Technique: Paired axial CT (left) and PSMA PET (right), [18F]PSMA-1007 tracer. slice position z = -1134 mm. PET matrix 200×200, 4.1 mm in-plane voxel size.
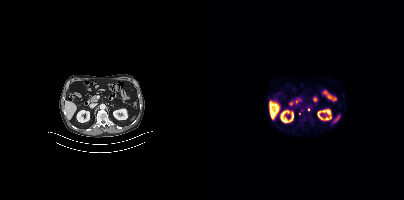
Findings: Coordinates are pixels of the whole 404×200 image, on the PET (right) panel. (showing 1 of 3 foci) Small PSMA-avid focus (2 to 4 PET voxels across) near (center x, center y): (308, 109).